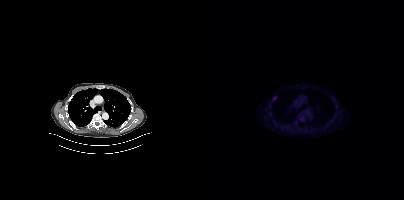
{"image_size":[404,200],"boxes_on":"pet_panel","coord_format":"x0,y0,x1,y1","lesion_bboxes":[],"small_foci_centers":[[274,98]],"modality":"PSMA PET/CT","view":"axial","tracer":"18F-PSMA"}